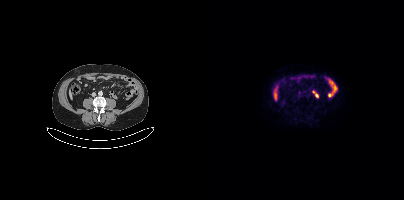
Findings: Coordinates are pixels of the whole 404×200 image, on the PET (right) panel. Small PSMA-avid focus (2 to 4 PET voxels across) near (center x, center y): (299, 92).
Technique: Paired axial CT (left) and PSMA PET (right), [18F]PSMA-1007 tracer. acquired on Siemens Biograph mCT Flow 20. PET matrix 200×200, 4.1 mm in-plane voxel size.